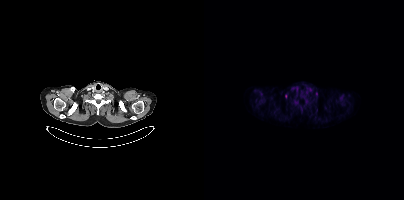
Coordinates are pixels of the whole 404×200 image, on the PET (right) panel. Small PSMA-avid foci (2 to 4 PET voxels across) near (center x, center y): (316, 93) | (285, 96).